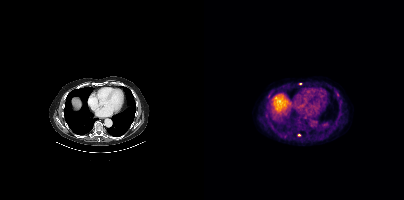
Paired axial CT (left) and PSMA PET (right), 18F-PSMA tracer. Slice position z = -477 mm. PET matrix 200×200, 4.1 mm in-plane voxel size. Coordinates are pixels of the whole 404×200 image, on the PET (right) panel. (showing 3 of 4 foci) Small PSMA-avid foci (2 to 4 PET voxels across) near (center x, center y): (269, 95) | (300, 83) | (337, 94).